Paired axial CT (left) and PSMA PET (right), 18F-PSMA tracer.
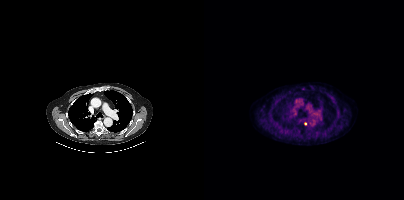
Coordinates are pixels of the whole 404×200 image, on the PET (right) panel. (showing 1 of 2 foci) Small PSMA-avid focus (2 to 4 PET voxels across) near (center x, center y): (305, 123).